- Paired axial CT (left) and PSMA PET (right), 18F tracer
- acquired on Siemens Biograph mCT Flow 20
- slice position z = -598 mm
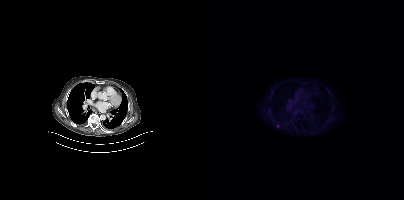
Findings: Coordinates are pixels of the whole 404×200 image, on the PET (right) panel. Small PSMA-avid focus (2 to 4 PET voxels across) near (center x, center y): (277, 125).